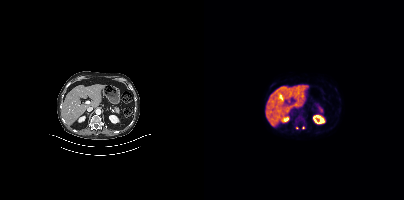
Left: CT. Right: PSMA PET, same axial level, 18F tracer. Coordinates are pixels of the whole 404×200 image, on the PET (right) panel. Small PSMA-avid foci (2 to 4 PET voxels across) near (center x, center y): (303, 127) / (296, 127).